Paired axial CT (left) and PSMA PET (right), [18F]PSMA-1007 tracer. Slice position z = -744 mm. PET matrix 200×200, 4.1 mm in-plane voxel size.
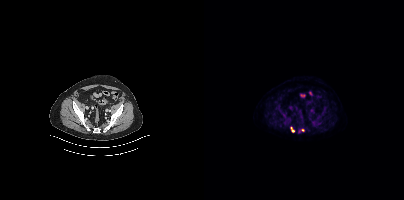
Coordinates are pixels of the whole 404×200 image, on the PET (right) panel. (showing 1 of 2 foci) PSMA-avid tumor lesion bounding box (x0, y0)-(x1, y1): (291, 127)-(294, 132).